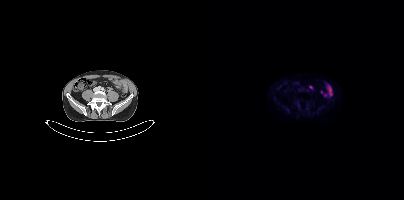
Technique: Paired axial CT (left) and PSMA PET (right), 18F-PSMA tracer. acquired on Siemens Biograph mCT Flow 20. slice position z = -826 mm. PET matrix 200×200, 4.1 mm in-plane voxel size.
Findings: This slice has no annotated PSMA-avid lesion.